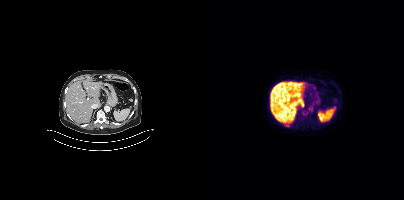
Two-panel axial: CT | PSMA PET, 18F tracer. Slice position z = -1354 mm.
Coordinates are pixels of the whole 404×200 image, on the PET (right) panel. PSMA-avid tumor lesion bounding boxes:
| # | x0 | y0 | x1 | y1 |
|---|---|---|---|---|
| 1 | 303 | 111 | 307 | 115 |
| 2 | 284 | 124 | 289 | 127 |